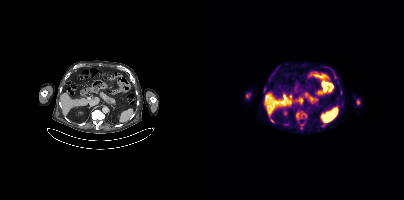
Coordinates are pixels of the whole 404×200 image, on the PET (right) panel. (showing 4 of 6 foci) PSMA-avid tumor lesion bounding boxes (x1, y1, x2, y2): x1=297 y1=112 x2=302 y2=117 | x1=246 y1=94 x2=250 y2=97 | x1=356 y1=100 x2=360 y2=104 | x1=340 y1=90 x2=341 y2=94.